- Paired axial CT (left) and PSMA PET (right), 18F tracer
- PET matrix 200×200, 4.1 mm in-plane voxel size
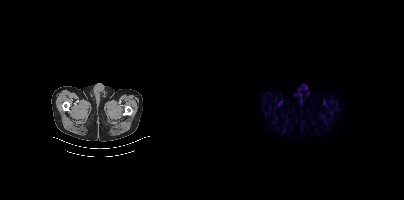
Findings: This slice has no annotated PSMA-avid lesion.